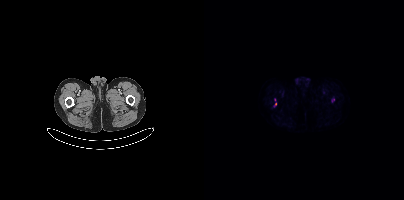
modality: PSMA PET/CT | tracer: [18F]PSMA-1007 | view: axial | PET matrix: 200×200
Coordinates are pixels of the whole 404×200 image, on the PET (right) panel. (showing 1 of 2 foci) Small PSMA-avid focus (2 to 4 PET voxels across) near (center x, center y): (275, 103).